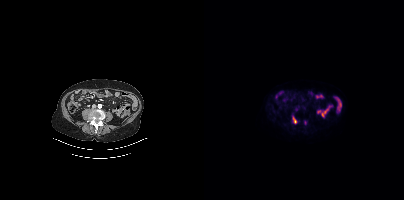
- Two-panel axial: CT | PSMA PET, 18F-PSMA tracer
- slice position z = -782 mm
Findings: Coordinates are pixels of the whole 404×200 image, on the PET (right) panel. (showing 1 of 2 foci) PSMA-avid tumor lesion bounding box (x1, y1, x2, y2): x1=292 y1=116 x2=297 y2=123.